Facial anatomy redacted by setting a rectangular region of the head to black. Paired axial CT (left) and PSMA PET (right), [18F]PSMA-1007 tracer. Acquired on Siemens Biograph mCT Flow 20. PET matrix 200×200, 4.1 mm in-plane voxel size.
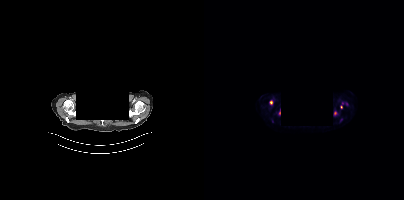
Coordinates are pixels of the whole 404×200 image, on the PET (right) panel. Small PSMA-avid foci (2 to 4 PET voxels across) near (center x, center y): (271, 102); (335, 112); (341, 106); (279, 112); (341, 119).